Paired axial CT (left) and PSMA PET (right), 18F-PSMA tracer.
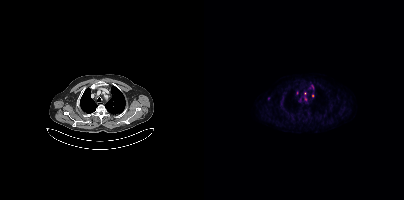
Coordinates are pixels of the whole 404×200 image, on the PET (right) panel. PSMA-avid tumor lesion bounding boxes (partial; 1 more focus not listed):
| # | x0 | y0 | x1 | y1 |
|---|---|---|---|---|
| 1 | 309 | 84 | 314 | 89 |
Small PSMA-avid focus (2 to 4 PET voxels across) near (center x, center y): (268, 98).